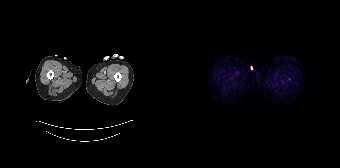
Paired axial CT (left) and PSMA PET (right), [68Ga]Ga-PSMA-11 tracer. Slice 34 of 195. PET matrix 168×168, 4.1 mm in-plane voxel size. Negative for PSMA-avid disease on this slice.